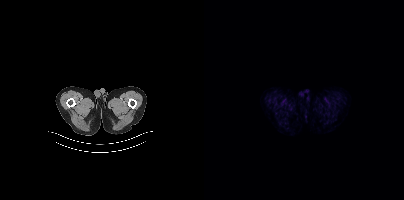
No tumor lesions annotated on this slice.